Technique: Paired axial CT (left) and PSMA PET (right), [18F]PSMA-1007 tracer. acquired on Siemens Biograph mCT Flow 20.
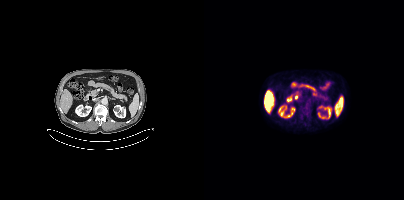
Findings: This slice has no annotated PSMA-avid lesion.